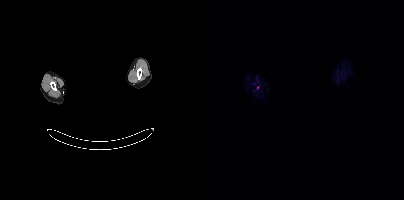
Paired axial CT (left) and PSMA PET (right), [18F]PSMA-1007 tracer. Acquired on Siemens Biograph mCT Flow 20. Slice 377 of 387. PET matrix 200×200, 4.1 mm in-plane voxel size. The face region was removed for patient privacy by blanking a rectangle over the head. Coordinates are pixels of the whole 404×200 image, on the PET (right) panel. Small PSMA-avid focus (2 to 4 PET voxels across) near (center x, center y): (257, 87).